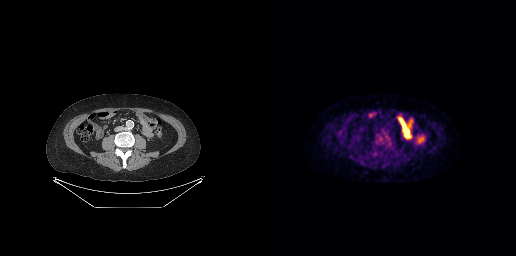
Technique: Two-panel axial: CT | PSMA PET, 18F tracer. acquired on GE Discovery 690. slice 207 of 371.
Findings: This slice has no annotated PSMA-avid lesion.